Technique: Paired axial CT (left) and PSMA PET (right), 18F tracer. acquired on Siemens Biograph mCT Flow 20.
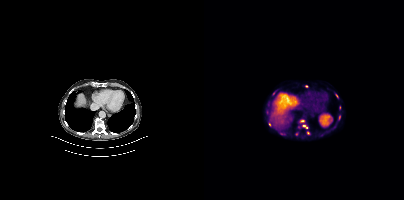
Findings: Coordinates are pixels of the whole 404×200 image, on the PET (right) panel. (showing 7 of 9 foci) PSMA-avid tumor lesion bounding box (x0, y0)-(x1, y1): (303, 125)-(307, 128). Small PSMA-avid foci (2 to 4 PET voxels across) near (center x, center y): (306, 86); (339, 117); (302, 120); (269, 124); (308, 132); (336, 95).